- Left: CT. Right: PSMA PET, same axial level, 68Ga tracer
- slice 139 of 373
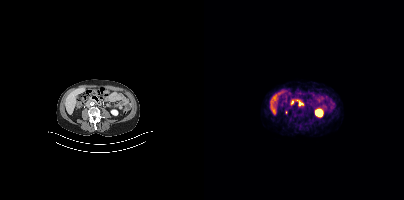
Findings: Coordinates are pixels of the whole 404×200 image, on the PET (right) panel. PSMA-avid tumor lesion bounding box (x0,y0,x1,y1): [291,100,294,104]. Small PSMA-avid focus (2 to 4 PET voxels across) near (center x, center y): (299, 103).